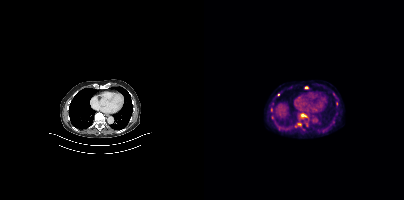
{"modality":"PSMA PET/CT","view":"axial","tracer":"18F","image_size":[404,200],"boxes_on":"pet_panel","coord_format":"x0,y0,x1,y1","lesion_bboxes":[[301,113,307,117]],"small_foci_centers":[[272,117],[299,124],[336,103],[271,109],[306,87],[278,94]]}